Two-panel axial: CT | PSMA PET, 18F-PSMA tracer. Slice position z = -1054 mm. PET matrix 200×200, 4.1 mm in-plane voxel size.
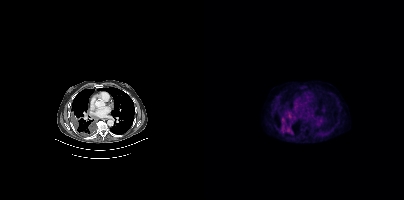
Coordinates are pixels of the whole 404×200 image, on the PET (right) panel. PSMA-avid tumor lesion bounding boxes:
| # | x0 | y0 | x1 | y1 |
|---|---|---|---|---|
| 1 | 286 | 110 | 291 | 114 |
| 2 | 281 | 124 | 282 | 128 |
Small PSMA-avid focus (2 to 4 PET voxels across) near (center x, center y): (288, 131).